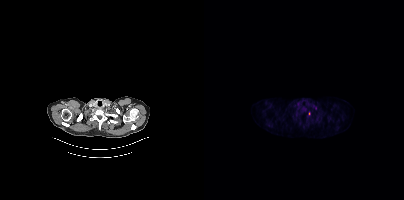
modality: PSMA PET/CT | tracer: 18F-PSMA | view: axial
Coordinates are pixels of the whole 404×200 image, on the PET (right) panel. Small PSMA-avid focus (2 to 4 PET voxels across) near (center x, center y): (309, 113).